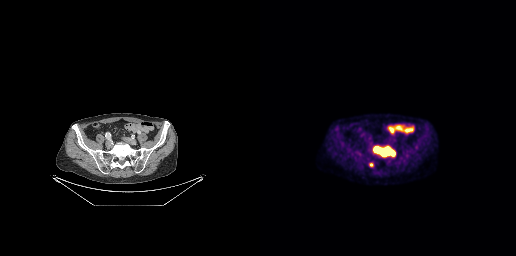
Coordinates are pixels of the whole 516×256 image, on the PET (right) panel. PSMA-avid tumor lesion bounding boxes (x0,y0,x1,y1): [374,146,395,156] [369,162,373,167].